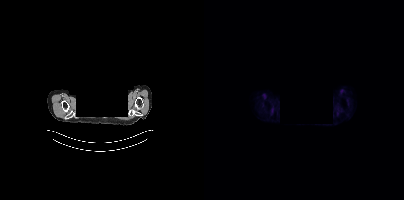
Facial anatomy redacted by setting a rectangular region of the head to black.
No PSMA-avid tumor lesions on this slice.